Technique: Two-panel axial: CT | PSMA PET, 18F tracer. acquired on Siemens Biograph mCT Flow 20. slice position z = -564 mm. PET matrix 200×200, 4.1 mm in-plane voxel size.
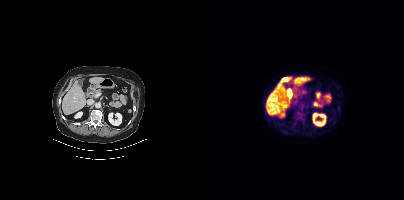
Findings: This slice has no annotated PSMA-avid lesion.